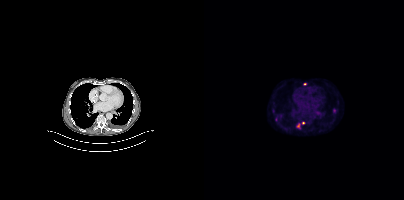
Technique: Paired axial CT (left) and PSMA PET (right), 18F tracer. slice position z = 342 mm. PET matrix 200×200, 4.1 mm in-plane voxel size.
Findings: Coordinates are pixels of the whole 404×200 image, on the PET (right) panel. PSMA-avid tumor lesion bounding boxes (x0, y0)-(x1, y1): (315, 111)-(320, 114); (333, 108)-(336, 112); (297, 124)-(300, 128). Small PSMA-avid foci (2 to 4 PET voxels across) near (center x, center y): (303, 123); (304, 83); (319, 130).